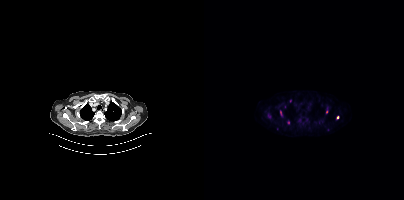
modality: PSMA PET/CT | tracer: 18F | view: axial | PET matrix: 200×200
Coordinates are pixels of the whole 404×200 image, on the PET (right) panel. (showing 3 of 4 foci) Small PSMA-avid foci (2 to 4 PET voxels across) near (center x, center y): (288, 122), (337, 117), (326, 111).